Technique: Paired axial CT (left) and PSMA PET (right), 18F-PSMA tracer.
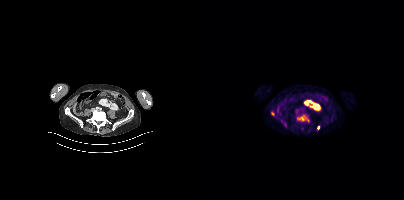
Findings: Coordinates are pixels of the whole 404×200 image, on the PET (right) panel. (showing 4 of 5 foci) PSMA-avid tumor lesion bounding box (x0,y0,x1,y1): [297,115,309,121]. Small PSMA-avid foci (2 to 4 PET voxels across) near (center x, center y): (272, 113) (318, 127) (285, 124).